Left: CT. Right: PSMA PET, same axial level, 18F-PSMA tracer.
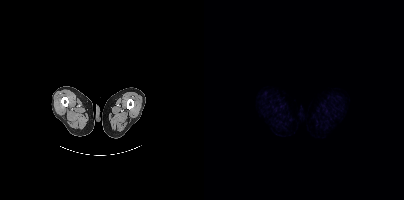
No tumor lesions annotated on this slice.